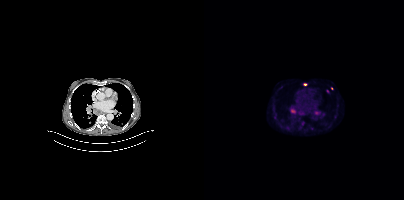
Technique: Left: CT. Right: PSMA PET, same axial level, 18F-PSMA tracer. PET matrix 200×200, 4.1 mm in-plane voxel size.
Findings: Coordinates are pixels of the whole 404×200 image, on the PET (right) panel. PSMA-avid tumor lesion bounding boxes (x0,y0,x1,y1): [314,111,320,115] [291,109,295,113]. Small PSMA-avid foci (2 to 4 PET voxels across) near (center x, center y): (327, 91) (301, 113) (305, 84) (281, 87) (311, 128) (331, 88).